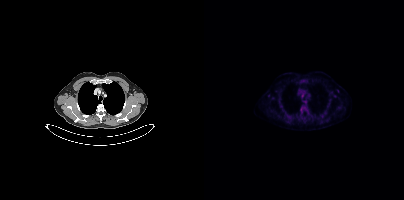
Coordinates are pixels of the whole 404×200 image, on the PET (right) panel. Small PSMA-avid focus (2 to 4 PET voxels across) near (center x, center y): (302, 94).